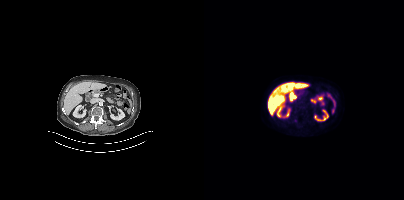
Coordinates are pixels of the whole 404×200 image, on the PET (right) panel. Small PSMA-avid focus (2 to 4 PET voxels across) near (center x, center y): (295, 120).